Paired axial CT (left) and PSMA PET (right), 18F tracer.
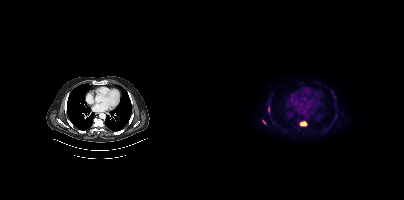
Coordinates are pixels of the whole 404×200 image, on the PET (right) panel. (showing 4 of 5 foci) PSMA-avid tumor lesion bounding boxes (x1, y1, x2, y2): x1=300 y1=121 x2=306 y2=125; x1=268 y1=106 x2=269 y2=112. Small PSMA-avid foci (2 to 4 PET voxels across) near (center x, center y): (335, 116); (264, 122).